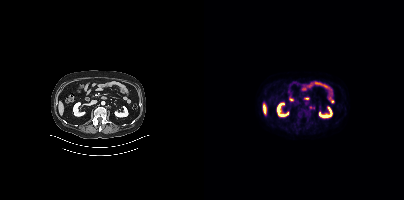
modality: PSMA PET/CT | tracer: 18F-PSMA | view: axial
Coordinates are pixels of the whole 404×200 image, on the PET (right) panel. (showing 1 of 2 foci) Small PSMA-avid focus (2 to 4 PET voxels across) near (center x, center y): (310, 107).